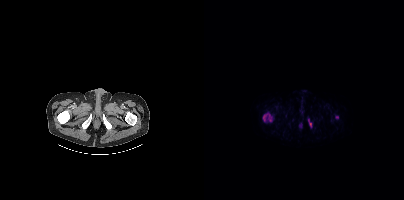
Left: CT. Right: PSMA PET, same axial level, [18F]PSMA-1007 tracer. Coordinates are pixels of the whole 404×200 image, on the PET (right) panel. PSMA-avid tumor lesion bounding boxes (x1, y1, x2, y2): x1=263 y1=114 x2=270 y2=121; x1=308 y1=120 x2=311 y2=126. Small PSMA-avid focus (2 to 4 PET voxels across) near (center x, center y): (336, 117).